Technique: Paired axial CT (left) and PSMA PET (right), 18F-PSMA tracer.
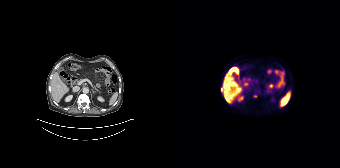
Findings: Coordinates are pixels of the whole 340×168 image, on the PET (right) panel. Small PSMA-avid focus (2 to 4 PET voxels across) near (center x, center y): (221, 89).